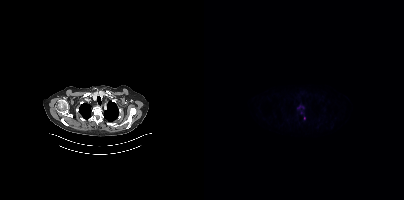
{"modality":"PSMA PET/CT","view":"axial","tracer":"18F-PSMA","image_size":[404,200],"boxes_on":"pet_panel","coord_format":"x0,y0,x1,y1","lesion_bboxes":[],"small_foci_centers":[[304,118]]}